Technique: Left: CT. Right: PSMA PET, same axial level, [18F]PSMA-1007 tracer. PET matrix 200×200, 4.1 mm in-plane voxel size.
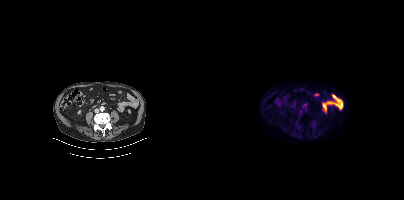
Findings: This slice has no annotated PSMA-avid lesion.